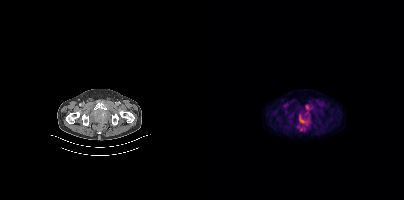
Two-panel axial: CT | PSMA PET, 18F tracer. Slice 57 of 387. Coordinates are pixels of the whole 404×200 image, on the PET (right) panel. Small PSMA-avid focus (2 to 4 PET voxels across) near (center x, center y): (301, 120).